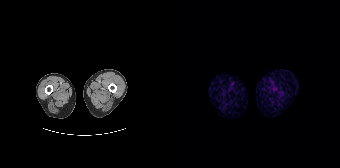
{"modality":"PSMA PET/CT","view":"axial","tracer":"68Ga","image_size":[340,168],"boxes_on":"pet_panel","coord_format":"x0,y0,x1,y1","psma_avid_lesions":false}